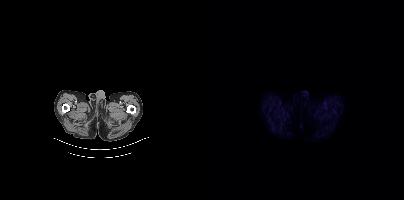
Left: CT. Right: PSMA PET, same axial level, 18F-PSMA tracer. PET matrix 200×200, 4.1 mm in-plane voxel size. Negative for PSMA-avid disease on this slice.